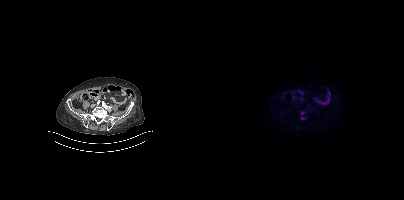
Left: CT. Right: PSMA PET, same axial level, 18F tracer. Acquired on Siemens Biograph mCT Flow 20. Coordinates are pixels of the whole 404×200 image, on the PET (right) panel. Small PSMA-avid foci (2 to 4 PET voxels across) near (center x, center y): (302, 112), (302, 118).